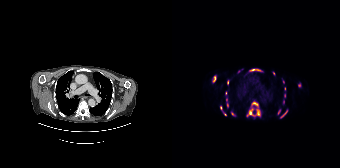
Technique: Left: CT. Right: PSMA PET, same axial level, 18F tracer. acquired on Siemens Biograph 64-4R TruePoint. slice position z = -904 mm. PET matrix 168×168, 4.1 mm in-plane voxel size.
Findings: Coordinates are pixels of the whole 340×168 image, on the PET (right) panel. (showing 15 of 19 foci) PSMA-avid tumor lesion bounding boxes (x1, y1, x2, y2): x1=249 y1=69 x2=262 y2=71; x1=252 y1=102 x2=258 y2=106; x1=249 y1=108 x2=253 y2=114; x1=256 y1=109 x2=260 y2=113; x1=213 y1=76 x2=215 y2=81; x1=281 y1=111 x2=287 y2=117. Small PSMA-avid foci (2 to 4 PET voxels across) near (center x, center y): (221, 107); (299, 85); (227, 104); (284, 95); (225, 114); (232, 114); (227, 82); (273, 73); (225, 93).